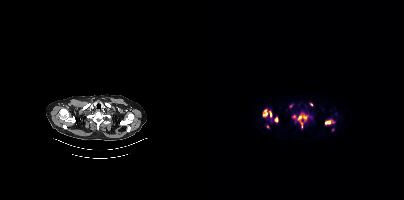
{"modality":"PSMA PET/CT","view":"axial","tracer":"[18F]PSMA-1007","image_size":[404,200],"boxes_on":"pet_panel","coord_format":"x0,y0,x1,y1","partial":true,"lesion_bboxes":[[298,114,307,127],[325,120,334,124],[263,109,267,116],[275,117,277,121],[269,111,271,116]],"small_foci_centers":[[294,116],[268,127]]}